Technique: Left: CT. Right: PSMA PET, same axial level, 18F-PSMA tracer. acquired on GE Discovery 690. slice position z = -360 mm. PET matrix 256×256, 2.7 mm in-plane voxel size.
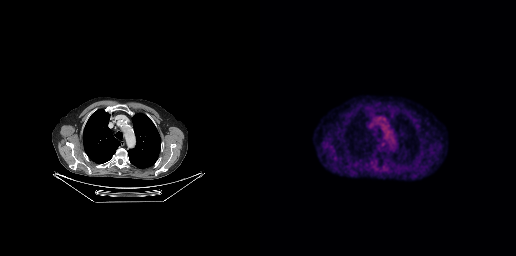
Findings: This slice has no annotated PSMA-avid lesion.